Paired axial CT (left) and PSMA PET (right), [18F]PSMA-1007 tracer. PET matrix 200×200, 4.1 mm in-plane voxel size.
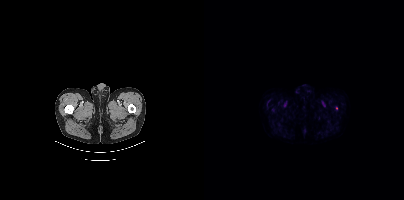
No PSMA-avid tumor lesions on this slice.